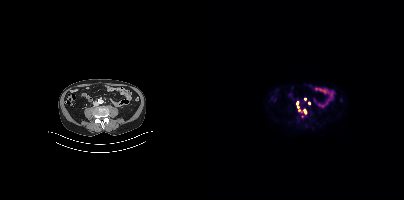
Coordinates are pixels of the whole 404×200 image, on the PET (right) panel. (showing 2 of 6 foci) PSMA-avid tumor lesion bounding box (x0,y0,x1,y1): [304,109,306,113]. Small PSMA-avid focus (2 to 4 PET voxels across) near (center x, center y): (297, 103).